Paired axial CT (left) and PSMA PET (right), [18F]PSMA-1007 tracer.
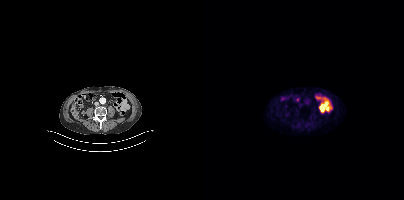
No PSMA-avid tumor lesions on this slice.